Paired axial CT (left) and PSMA PET (right), 18F-PSMA tracer.
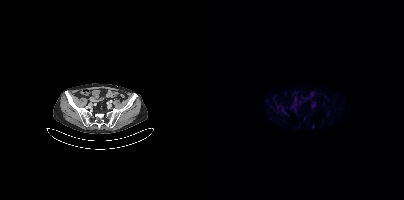
Coordinates are pixels of the whole 404×200 image, on the PET (right) panel. Small PSMA-avid focus (2 to 4 PET voxels across) near (center x, center y): (312, 126).